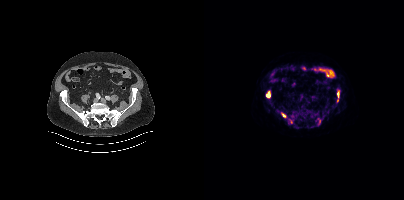
Paired axial CT (left) and PSMA PET (right), [18F]PSMA-1007 tracer. Slice position z = -728 mm.
Coordinates are pixels of the whole 404×200 image, on the PET (right) panel. PSMA-avid tumor lesion bounding boxes:
| # | x0 | y0 | x1 | y1 |
|---|---|---|---|---|
| 1 | 266 | 92 | 269 | 97 |
| 2 | 337 | 90 | 339 | 96 |
| 3 | 282 | 113 | 285 | 117 |
Small PSMA-avid focus (2 to 4 PET voxels across) near (center x, center y): (291, 122).